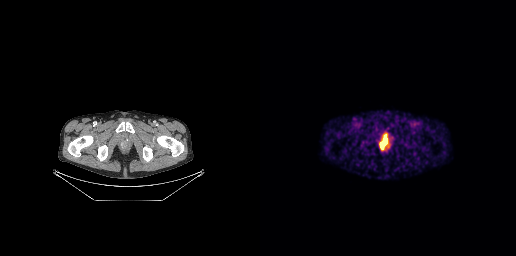
- Two-panel axial: CT | PSMA PET, [68Ga]Ga-PSMA-11 tracer
- acquired on GE Discovery 690
- PET matrix 256×256, 2.7 mm in-plane voxel size
Findings: Coordinates are pixels of the whole 516×256 image, on the PET (right) panel. PSMA-avid tumor lesion bounding box (x0, y0)-(x1, y1): (380, 139)-(387, 149).